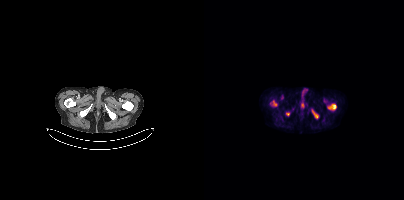
Coordinates are pixels of the whole 404×200 image, on the PET (right) panel. (showing 4 of 5 foci) PSMA-avid tumor lesion bounding boxes (x1, y1, x2, y2): x1=328 y1=104 x2=336 y2=109 / x1=273 y1=100 x2=277 y2=106 / x1=312 y1=110 x2=318 y2=118. Small PSMA-avid focus (2 to 4 PET voxels across) near (center x, center y): (287, 114).